Paired axial CT (left) and PSMA PET (right), [18F]PSMA-1007 tracer. The face region was removed for patient privacy by blanking a rectangle over the head.
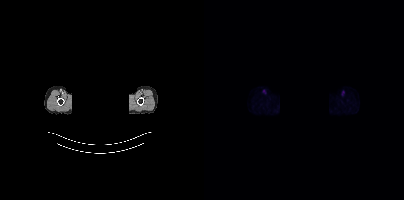
No PSMA-avid tumor lesions on this slice.